Left: CT. Right: PSMA PET, same axial level, 18F-PSMA tracer. Slice 40 of 165.
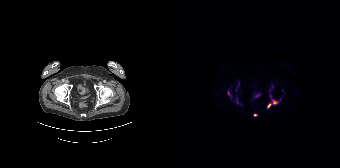
Coordinates are pixels of the whole 340×168 image, on the PET (right) panel. (showing 3 of 4 foci) PSMA-avid tumor lesion bounding box (x0, y0)-(x1, y1): (267, 100)-(277, 107). Small PSMA-avid foci (2 to 4 PET voxels across) near (center x, center y): (255, 115) / (229, 93).